- Left: CT. Right: PSMA PET, same axial level, 18F tracer
- slice 73 of 417
- PET matrix 200×200, 4.1 mm in-plane voxel size
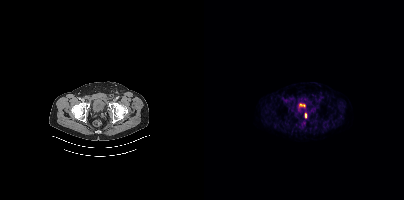
Findings: Coordinates are pixels of the whole 404×200 image, on the PET (right) panel. PSMA-avid tumor lesion bounding box (x1, y1, x2, y2): x1=305 y1=113 x2=306 y2=117. Small PSMA-avid focus (2 to 4 PET voxels across) near (center x, center y): (304, 122).